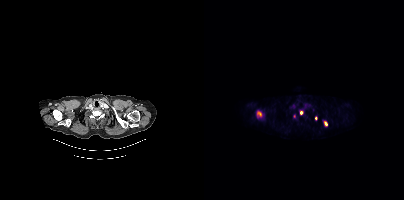
Findings: Coordinates are pixels of the whole 404×200 image, on the PET (right) panel. PSMA-avid tumor lesion bounding boxes (x0,y0,x1,y1): [256,110,262,118] [324,121,327,125]. Small PSMA-avid foci (2 to 4 PET voxels across) near (center x, center y): (301, 112) (294, 116) (315, 118).
- Two-panel axial: CT | PSMA PET, 18F-PSMA tracer
- acquired on Siemens Biograph mCT Flow 20
- slice position z = -822 mm